Paired axial CT (left) and PSMA PET (right), [68Ga]Ga-PSMA-11 tracer.
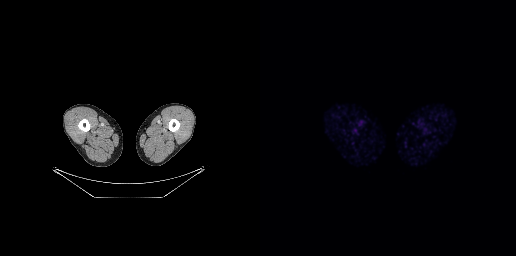
Negative for PSMA-avid disease on this slice.